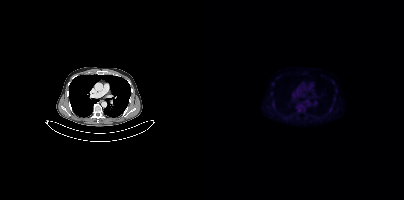
Paired axial CT (left) and PSMA PET (right), 18F tracer. PET matrix 200×200, 4.1 mm in-plane voxel size. Coordinates are pixels of the whole 404×200 image, on the PET (right) panel. Small PSMA-avid focus (2 to 4 PET voxels across) near (center x, center y): (299, 110).